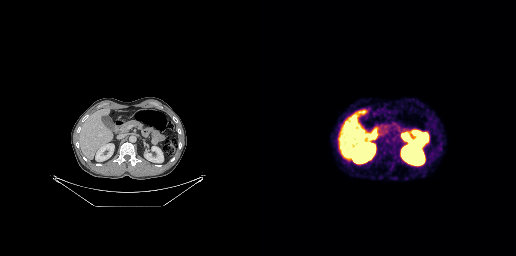
Left: CT. Right: PSMA PET, same axial level, 68Ga-PSMA tracer. PET matrix 256×256, 2.7 mm in-plane voxel size. No tumor lesions annotated on this slice.